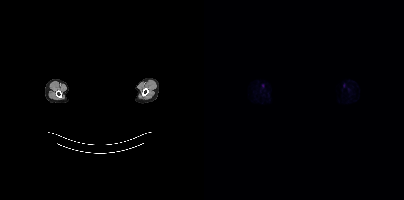
{"modality":"PSMA PET/CT","view":"axial","tracer":"18F-PSMA","image_size":[404,200],"boxes_on":"pet_panel","coord_format":"x0,y0,x1,y1","de-identification":"facial region redacted","psma_avid_lesions":false}